De-identified by setting a box covering the face to black before release. Paired axial CT (left) and PSMA PET (right), [18F]PSMA-1007 tracer. Acquired on Siemens Biograph mCT Flow 20. PET matrix 200×200, 4.1 mm in-plane voxel size.
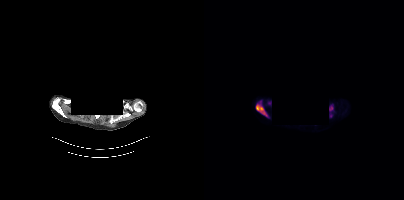
Coordinates are pixels of the whole 404×200 image, on the PET (right) panel. (showing 3 of 4 foci) PSMA-avid tumor lesion bounding boxes (x0, y0)-(x1, y1): (256, 104)-(267, 116) / (268, 101)-(271, 105) / (329, 106)-(332, 110).